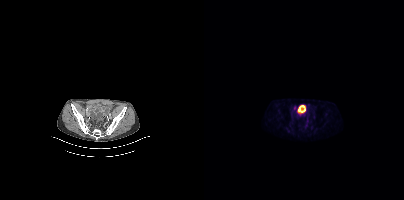
Left: CT. Right: PSMA PET, same axial level, 18F-PSMA tracer. Slice 109 of 435. Coordinates are pixels of the whole 404×200 image, on the PET (right) panel. PSMA-avid tumor lesion bounding box (x1, y1, x2, y2): x1=297 y1=105 x2=305 y2=114. Small PSMA-avid focus (2 to 4 PET voxels across) near (center x, center y): (294, 108).